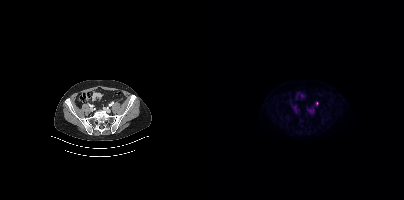
{"modality":"PSMA PET/CT","view":"axial","tracer":"18F","image_size":[404,200],"boxes_on":"pet_panel","coord_format":"x0,y0,x1,y1","lesion_bboxes":[],"small_foci_centers":[[317,103]]}